Left: CT. Right: PSMA PET, same axial level, [18F]PSMA-1007 tracer. Acquired on Siemens Biograph mCT Flow 20. PET matrix 200×200, 4.1 mm in-plane voxel size. Any black rectangle over the head is a privacy mask, not anatomy.
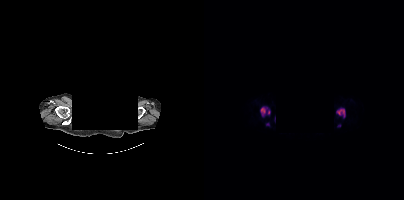
Coordinates are pixels of the whole 404×200 image, on the PET (right) panel. PSMA-avid tumor lesion bounding boxes:
| # | x0 | y0 | x1 | y1 |
|---|---|---|---|---|
| 1 | 260 | 106 | 270 | 117 |
| 2 | 336 | 108 | 345 | 117 |
Small PSMA-avid foci (2 to 4 PET voxels across) near (center x, center y): (267, 124); (339, 125).